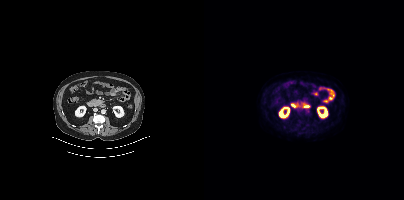
{"modality":"PSMA PET/CT","view":"axial","tracer":"[18F]PSMA-1007","image_size":[404,200],"boxes_on":"pet_panel","coord_format":"x0,y0,x1,y1","psma_avid_lesions":false}